Left: CT. Right: PSMA PET, same axial level, 18F tracer. PET matrix 200×200, 4.1 mm in-plane voxel size.
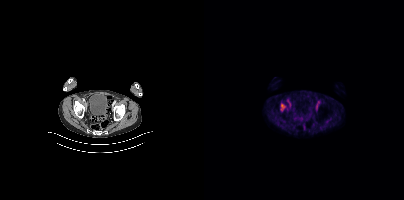
Coordinates are pixels of the whole 404×200 image, on the PET (right) panel. Small PSMA-avid focus (2 to 4 PET voxels across) near (center x, center y): (282, 105).